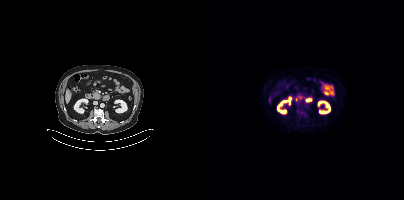
modality: PSMA PET/CT | tracer: [18F]PSMA-1007 | view: axial
This slice has no annotated PSMA-avid lesion.